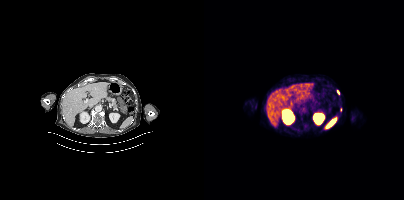
Left: CT. Right: PSMA PET, same axial level, 18F-PSMA tracer. Acquired on Siemens Biograph mCT Flow 20. Slice 228 of 427. PET matrix 200×200, 4.1 mm in-plane voxel size.
Coordinates are pixels of the whole 404×200 image, on the PET (right) panel. PSMA-avid tumor lesion bounding boxes (partial; 1 more focus not listed):
| # | x0 | y0 | x1 | y1 |
|---|---|---|---|---|
| 1 | 337 | 90 | 339 | 94 |